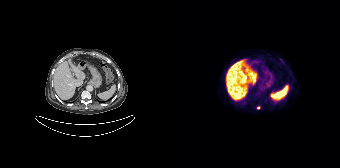
modality: PSMA PET/CT | tracer: [18F]PSMA-1007 | view: axial
Coordinates are pixels of the whole 340×168 image, on the PET (right) panel. Small PSMA-avid focus (2 to 4 PET voxels across) near (center x, center y): (258, 108).